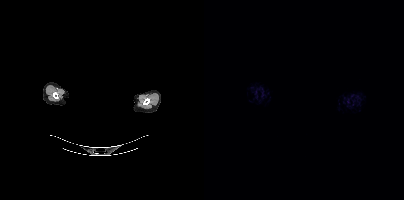
{"modality":"PSMA PET/CT","view":"axial","tracer":"18F-PSMA","image_size":[404,200],"boxes_on":"pet_panel","coord_format":"x0,y0,x1,y1","psma_avid_lesions":false,"de-identification":"head region blacked out before release"}